Left: CT. Right: PSMA PET, same axial level, 18F-PSMA tracer. Acquired on Siemens Biograph mCT Flow 20. Slice 395 of 454.
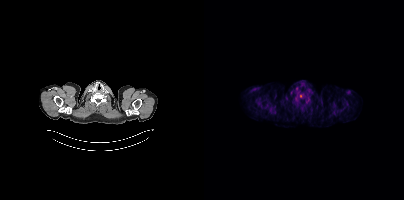
Coordinates are pixels of the whole 404×200 image, on the PET (right) panel. Small PSMA-avid focus (2 to 4 PET voxels across) near (center x, center y): (300, 95).